- Paired axial CT (left) and PSMA PET (right), [18F]PSMA-1007 tracer
- slice position z = -749 mm
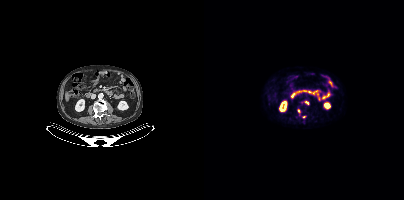
Findings: Coordinates are pixels of the whole 404×200 image, on the PET (right) panel. Small PSMA-avid foci (2 to 4 PET voxels across) near (center x, center y): (299, 111) / (303, 116) / (307, 102).